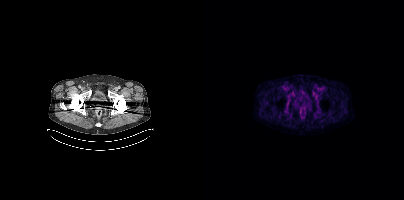
No PSMA-avid tumor lesions on this slice.